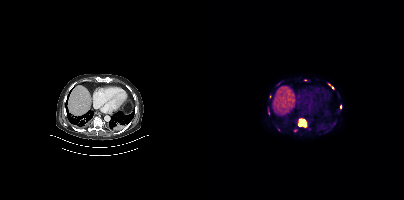
Coordinates are pixels of the whole 404×200 image, on the PET (right) panel. (showing 4 of 7 foci) PSMA-avid tumor lesion bounding boxes (x1, y1, x2, y2): x1=297 y1=118 x2=307 y2=127 / x1=328 y1=83 x2=334 y2=89. Small PSMA-avid foci (2 to 4 PET voxels across) near (center x, center y): (340, 106) / (295, 130).
modality: PSMA PET/CT | tracer: [18F]PSMA-1007 | view: axial | PET matrix: 200×200